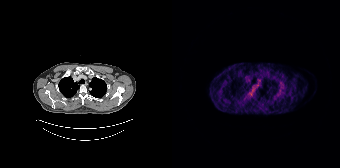
Findings: This slice has no annotated PSMA-avid lesion.
- Two-panel axial: CT | PSMA PET, 68Ga tracer
- slice position z = -163 mm
- PET matrix 168×168, 4.1 mm in-plane voxel size